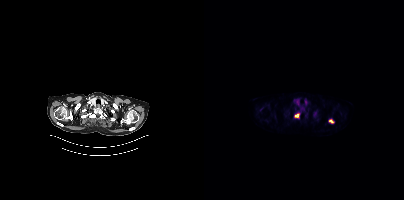
- Two-panel axial: CT | PSMA PET, 18F tracer
- acquired on Siemens Biograph mCT Flow 20
- slice position z = -378 mm
- PET matrix 200×200, 4.1 mm in-plane voxel size
Findings: Coordinates are pixels of the whole 404×200 image, on the PET (right) panel. PSMA-avid tumor lesion bounding boxes (x1, y1, x2, y2): x1=295 y1=114 x2=299 y2=117 | x1=329 y1=119 x2=333 y2=123.